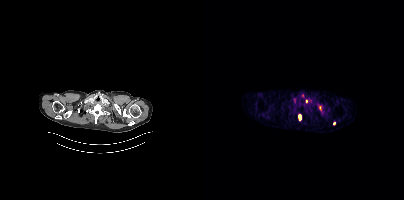
Coordinates are pixels of the whole 404×200 image, on the PET (right) panel. PSMA-avid tumor lesion bounding boxes (partial; 1 more focus not listed):
| # | x0 | y0 | x1 | y1 |
|---|---|---|---|---|
| 1 | 299 | 115 | 300 | 119 |
Small PSMA-avid foci (2 to 4 PET voxels across) near (center x, center y): (334, 123); (306, 100).
Left: CT. Right: PSMA PET, same axial level, 68Ga tracer. Acquired on Siemens Biograph mCT Flow 20.